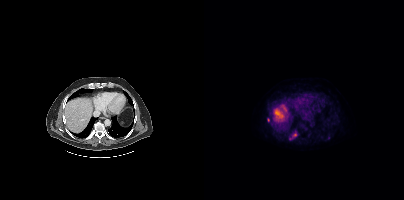
Coordinates are pixels of the whole 404×200 image, on the PET (right) panel. PSMA-avid tumor lesion bounding boxes:
| # | x0 | y0 | x1 | y1 |
|---|---|---|---|---|
| 1 | 289 | 133 | 296 | 139 |
Small PSMA-avid focus (2 to 4 PET voxels across) near (center x, center y): (268, 119).
Two-panel axial: CT | PSMA PET, 18F tracer. Acquired on Siemens Biograph mCT Flow 20. PET matrix 200×200, 4.1 mm in-plane voxel size.